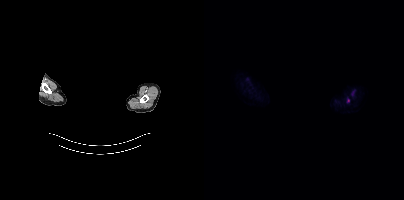
{"modality":"PSMA PET/CT","view":"axial","tracer":"18F-PSMA","image_size":[404,200],"boxes_on":"pet_panel","coord_format":"x0,y0,x1,y1","lesion_bboxes":[],"small_foci_centers":[[348,100]],"de-identification":"rectangular block over head set to black"}